Technique: Paired axial CT (left) and PSMA PET (right), 68Ga-PSMA tracer. slice position z = -826 mm.
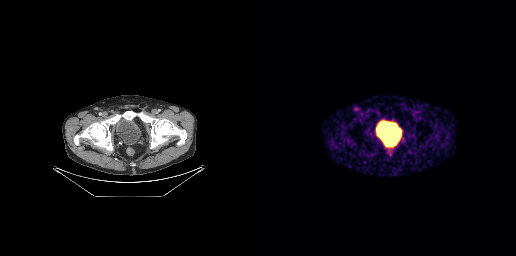
Findings: This slice has no annotated PSMA-avid lesion.